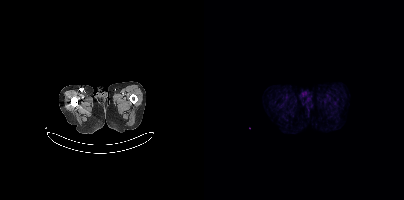
Negative for PSMA-avid disease on this slice. Left: CT. Right: PSMA PET, same axial level, 18F-PSMA tracer. Slice position z = -1632 mm. PET matrix 200×200, 4.1 mm in-plane voxel size.